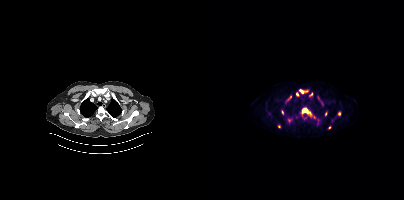
Coordinates are pixels of the whole 404×200 image, on the PET (right) panel. (showing 13 of 16 foci) PSMA-avid tumor lesion bounding boxes (x1, y1, x2, y2): x1=302 y1=108 x2=308 y2=112 / x1=300 y1=89 x2=303 y2=93 / x1=282 y1=110 x2=283 y2=114. Small PSMA-avid foci (2 to 4 PET voxels across) near (center x, center y): (339, 113) / (297, 94) / (304, 118) / (329, 127) / (290, 97) / (325, 114) / (311, 115) / (314, 117) / (279, 125) / (288, 119).